Left: CT. Right: PSMA PET, same axial level, 18F-PSMA tracer. PET matrix 200×200, 4.1 mm in-plane voxel size.
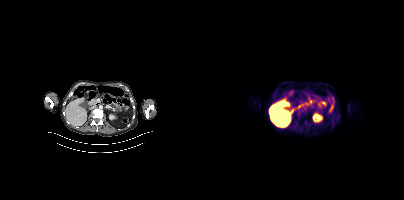
No PSMA-avid tumor lesions on this slice.